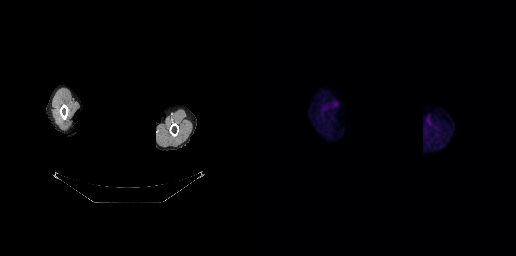
- privacy masking over the head, with the pixels inside a rectangle set to black
- Two-panel axial: CT | PSMA PET, [18F]PSMA-1007 tracer
- acquired on GE Discovery 690
Findings: No tumor lesions annotated on this slice.